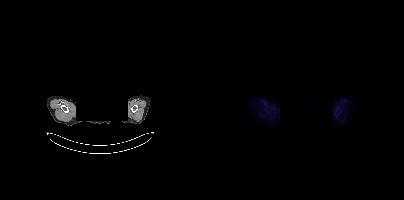
- a rectangle over the head was blacked out to remove identifiable facial features
- Two-panel axial: CT | PSMA PET, [18F]PSMA-1007 tracer
- PET matrix 200×200, 4.1 mm in-plane voxel size
Findings: Only PSMA-avid lesion pieces thinner than 2 PET voxels on this slice (not listed).